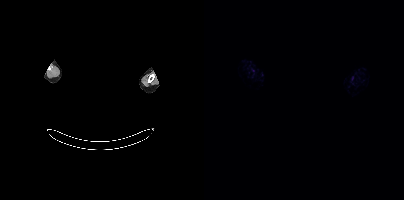
{"image_size":[404,200],"boxes_on":"pet_panel","coord_format":"x0,y0,x1,y1","psma_avid_lesions":false,"redaction":"head region blanked (face removed)","modality":"PSMA PET/CT","view":"axial","tracer":"[18F]PSMA-1007"}